Two-panel axial: CT | PSMA PET, 18F-PSMA tracer.
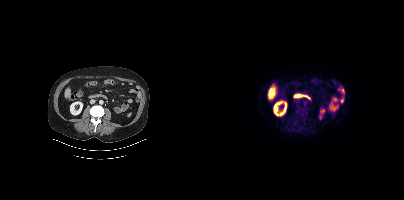
No tumor lesions annotated on this slice.